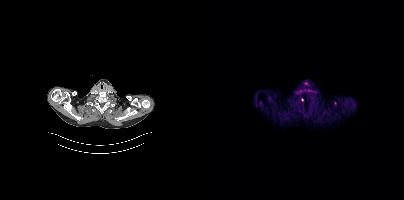
Only PSMA-avid lesion pieces thinner than 2 PET voxels on this slice (not listed). Left: CT. Right: PSMA PET, same axial level, [18F]PSMA-1007 tracer. Slice position z = -406 mm. PET matrix 200×200, 4.1 mm in-plane voxel size.